Two-panel axial: CT | PSMA PET, 18F-PSMA tracer.
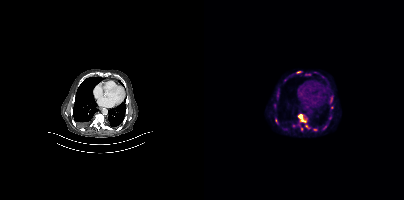
Coordinates are pixels of the whole 404×200 image, on the PET (right) panel. (showing 9 of 10 foci) PSMA-avid tumor lesion bounding boxes (x0,y0,x1,y1): [298,114,310,129]; [296,71,301,73]; [305,74,310,75]; [301,127,303,131]; [275,119,277,123]; [331,97,332,101]. Small PSMA-avid foci (2 to 4 PET voxels across) near (center x, center y): (314, 129); (330, 118); (325, 127).